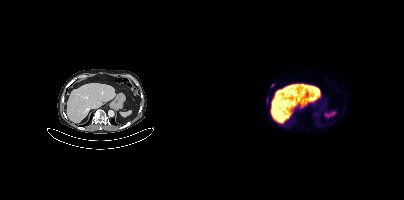
Coordinates are pixels of the whole 404×200 image, on the PET (right) panel. PSMA-avid tumor lesion bounding box (x0, y0)-(x1, y1): (266, 98)-(268, 102). Small PSMA-avid focus (2 to 4 PET voxels across) near (center x, center y): (272, 85).
modality: PSMA PET/CT | tracer: [18F]PSMA-1007 | view: axial